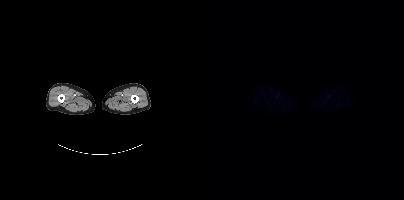
{"modality":"PSMA PET/CT","view":"axial","tracer":"[18F]PSMA-1007","image_size":[404,200],"boxes_on":"pet_panel","coord_format":"x0,y0,x1,y1","psma_avid_lesions":false}